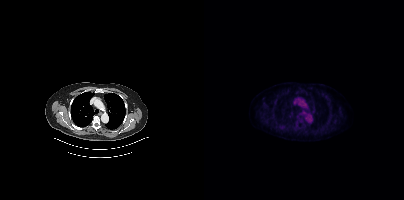
This slice has no annotated PSMA-avid lesion.